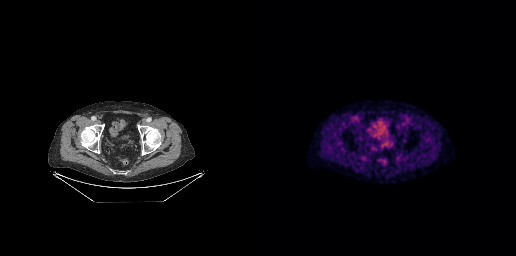
Paired axial CT (left) and PSMA PET (right), 18F-PSMA tracer. Acquired on GE Discovery 690. Slice position z = -811 mm. No PSMA-avid tumor lesions on this slice.